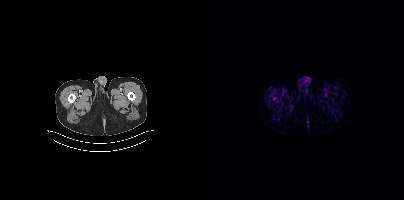
Coordinates are pixels of the whole 404×200 image, on the PET (right) panel. Small PSMA-avid focus (2 to 4 PET voxels across) near (center x, center y): (274, 98).